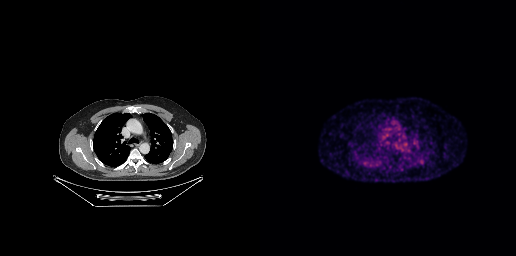
No PSMA-avid tumor lesions on this slice.